Left: CT. Right: PSMA PET, same axial level, 18F-PSMA tracer.
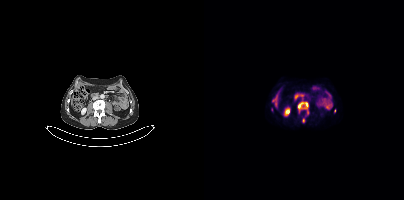
Coordinates are pixels of the whole 404×200 image, on the PET (right) panel. (showing 3 of 4 foci) PSMA-avid tumor lesion bounding boxes (x0, y0)-(x1, y1): (297, 101)-(308, 114) | (302, 118)-(304, 122). Small PSMA-avid focus (2 to 4 PET voxels across) near (center x, center y): (334, 110).